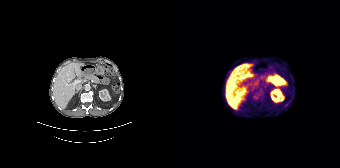
{"modality":"PSMA PET/CT","view":"axial","tracer":"68Ga-PSMA","image_size":[340,168],"boxes_on":"pet_panel","coord_format":"x0,y0,x1,y1","lesion_bboxes":[[253,95,256,99]]}